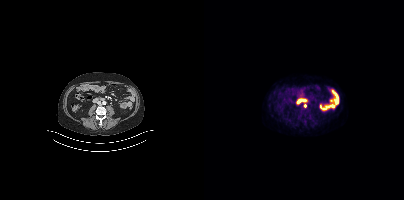
Paired axial CT (left) and PSMA PET (right), [18F]PSMA-1007 tracer. PET matrix 200×200, 4.1 mm in-plane voxel size. Coordinates are pixels of the whole 404×200 image, on the PET (right) panel. Small PSMA-avid focus (2 to 4 PET voxels across) near (center x, center y): (305, 105).